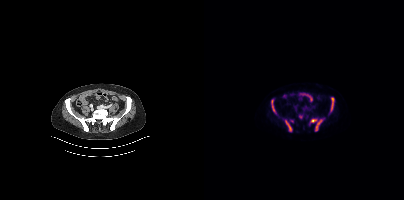
- Left: CT. Right: PSMA PET, same axial level, 18F-PSMA tracer
- acquired on Siemens Biograph mCT Flow 20
- PET matrix 200×200, 4.1 mm in-plane voxel size
Findings: Coordinates are pixels of the whole 404×200 image, on the PET (right) panel. PSMA-avid tumor lesion bounding boxes (x0,y0,x1,y1): [315,119,322,130], [285,120,292,131], [331,97,334,110], [271,100,275,112], [310,119,316,122]. Small PSMA-avid foci (2 to 4 PET voxels across) near (center x, center y): (300, 116), (291, 120).